A rectangular block over the head has been blanked out for de-identification.
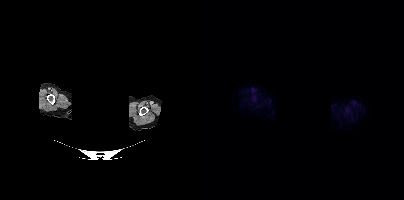
This slice has no annotated PSMA-avid lesion.